modality: PSMA PET/CT | tracer: 18F-PSMA | view: axial
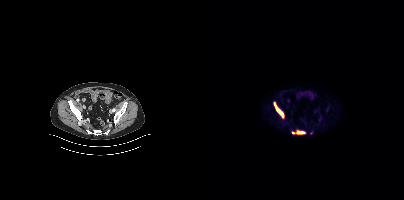
Coordinates are pixels of the whole 404×200 image, on the PET (right) panel. PSMA-avid tumor lesion bounding boxes (x1, y1, x2, y2): x1=274 y1=102 x2=283 y2=117 / x1=296 y1=130 x2=305 y2=134. Small PSMA-avid focus (2 to 4 PET voxels across) near (center x, center y): (293, 132).